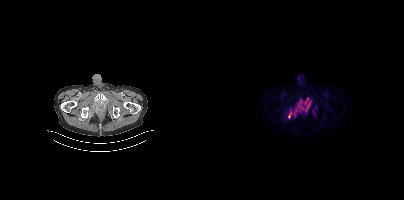
Two-panel axial: CT | PSMA PET, [18F]PSMA-1007 tracer. Acquired on Siemens Biograph mCT Flow 20. Slice position z = -76 mm. PET matrix 200×200, 4.1 mm in-plane voxel size.
Coordinates are pixels of the whole 404×200 image, on the PET (right) panel. PSMA-avid tumor lesion bounding boxes:
| # | x0 | y0 | x1 | y1 |
|---|---|---|---|---|
| 1 | 288 | 98 | 311 | 117 |